Technique: Two-panel axial: CT | PSMA PET, 18F tracer. PET matrix 200×200, 4.1 mm in-plane voxel size.
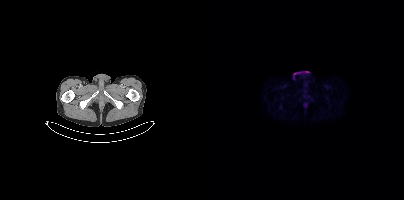
Findings: No tumor lesions annotated on this slice.